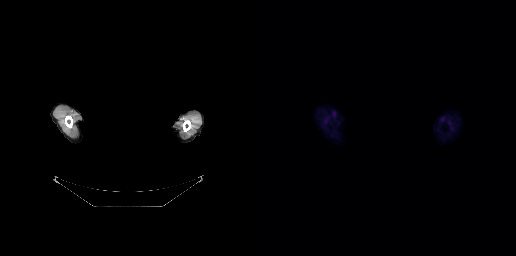
Face de-identified by blanking a block of the head.
No tumor lesions annotated on this slice.